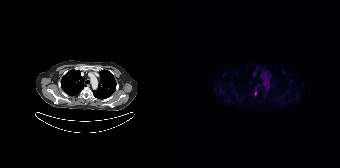
- Left: CT. Right: PSMA PET, same axial level, 18F-PSMA tracer
- acquired on Siemens Biograph 64-4R TruePoint
- slice 126 of 165
Findings: Coordinates are pixels of the whole 340×168 image, on the PET (right) panel. Small PSMA-avid focus (2 to 4 PET voxels across) near (center x, center y): (255, 93).